modality: PSMA PET/CT | tracer: [18F]PSMA-1007 | view: axial
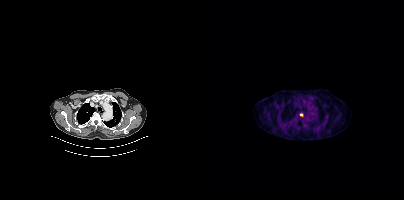
Coordinates are pixels of the whole 404×200 image, on the PET (right) panel. Small PSMA-avid focus (2 to 4 PET voxels across) near (center x, center y): (301, 114).